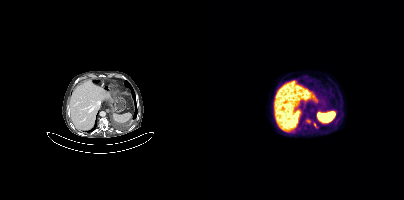
Coordinates are pixels of the whole 404×200 image, on the PET (right) panel. PSMA-avid tumor lesion bounding box (x0, y0)-(x1, y1): (314, 123)-(316, 127). Small PSMA-avid focus (2 to 4 PET voxels across) near (center x, center y): (308, 121).